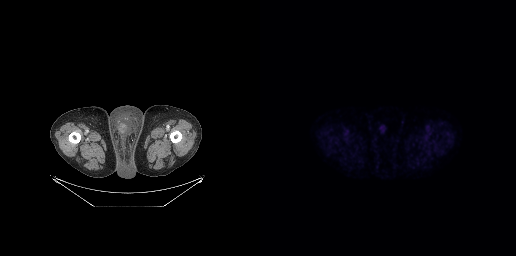
Left: CT. Right: PSMA PET, same axial level, [18F]PSMA-1007 tracer. Slice 64 of 299. Negative for PSMA-avid disease on this slice.